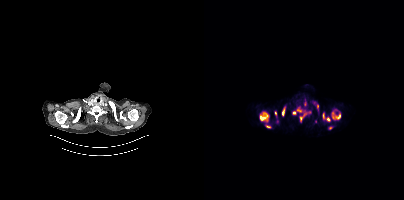
{"modality":"PSMA PET/CT","view":"axial","tracer":"68Ga","image_size":[404,200],"boxes_on":"pet_panel","coord_format":"x0,y0,x1,y1","lesion_bboxes":[[332,109,340,119],[260,112,268,122],[297,109,308,116],[323,115,330,121],[313,102,318,108],[282,107,285,114],[265,124,270,128],[275,111,276,115]],"small_foci_centers":[[330,127],[294,112],[301,119]]}